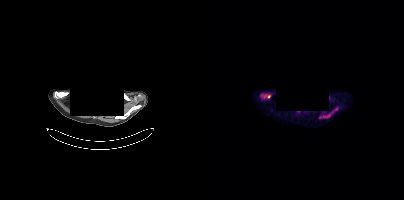
redaction: head region blacked out before release | modality: PSMA PET/CT | tracer: 18F-PSMA | view: axial | PET matrix: 200×200
Coordinates are pixels of the whole 404×200 image, on the PET (right) panel. (showing 3 of 4 foci) PSMA-avid tumor lesion bounding boxes (x0,y0,x1,y1): [261,95,270,98] [323,114,328,118]. Small PSMA-avid focus (2 to 4 PET voxels across) near (center x, center y): (336, 108).